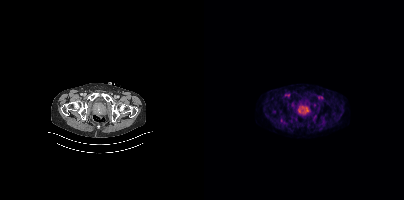
Findings: Coordinates are pixels of the whole 404×200 image, on the PET (right) panel. PSMA-avid tumor lesion bounding box (x0, y0)-(x1, y1): (296, 103)-(310, 116).
- Two-panel axial: CT | PSMA PET, 18F tracer
- slice position z = -796 mm